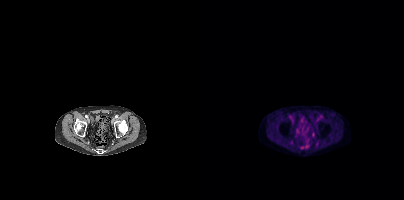
No PSMA-avid tumor lesions on this slice.